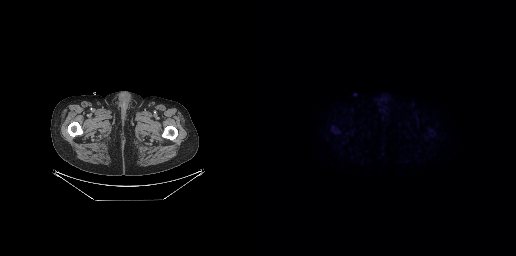
No tumor lesions annotated on this slice.
modality: PSMA PET/CT | tracer: [18F]PSMA-1007 | view: axial